modality: PSMA PET/CT | tracer: 68Ga-PSMA | view: axial | PET matrix: 200×200
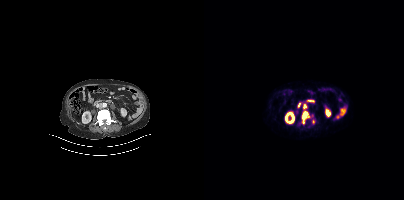
Coordinates are pixels of the whole 404×200 image, on the PET (right) panel. PSMA-avid tumor lesion bounding boxes (x0, y0)-(x1, y1): (301, 111)-(309, 124) | (303, 103)-(307, 109). Small PSMA-avid focus (2 to 4 PET voxels across) near (center x, center y): (313, 121).